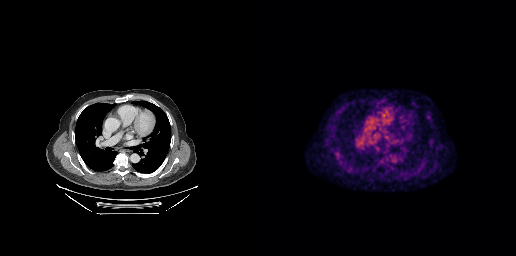
{"image_size":[516,256],"boxes_on":"pet_panel","coord_format":"x0,y0,x1,y1","psma_avid_lesions":false,"modality":"PSMA PET/CT","view":"axial","tracer":"18F-PSMA"}